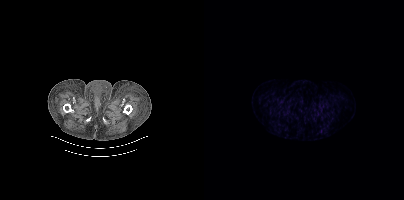
modality: PSMA PET/CT | tracer: [18F]PSMA-1007 | view: axial | PET matrix: 200×200
This slice has no annotated PSMA-avid lesion.